- Left: CT. Right: PSMA PET, same axial level, 18F tracer
- the head region is masked for de-identification
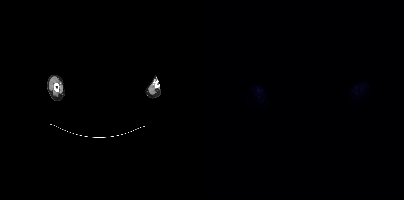
Findings: No tumor lesions annotated on this slice.